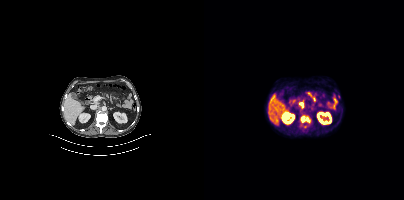
{"image_size":[404,200],"boxes_on":"pet_panel","coord_format":"x0,y0,x1,y1","lesion_bboxes":[[300,115,311,125]],"small_foci_centers":[[305,126]],"modality":"PSMA PET/CT","view":"axial","tracer":"[18F]PSMA-1007"}